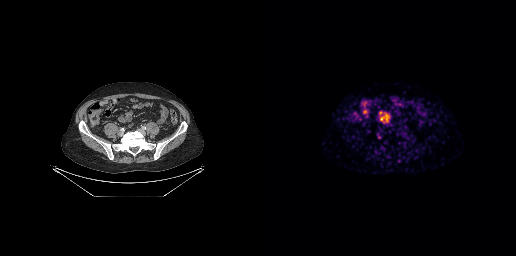
- Two-panel axial: CT | PSMA PET, 68Ga tracer
- acquired on GE Discovery 690
- slice 121 of 299
Findings: This slice has no annotated PSMA-avid lesion.